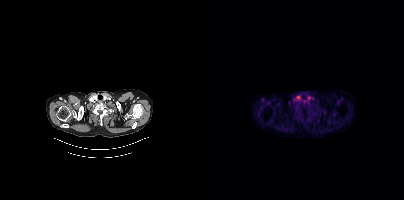
Left: CT. Right: PSMA PET, same axial level, 18F tracer. Slice 381 of 454. PET matrix 200×200, 4.1 mm in-plane voxel size. No tumor lesions annotated on this slice.